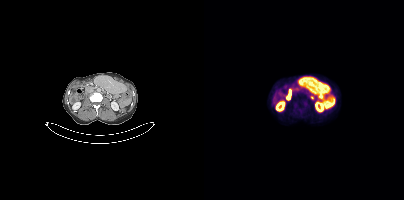
Negative for PSMA-avid disease on this slice.
modality: PSMA PET/CT | tracer: [18F]PSMA-1007 | view: axial | PET matrix: 200×200